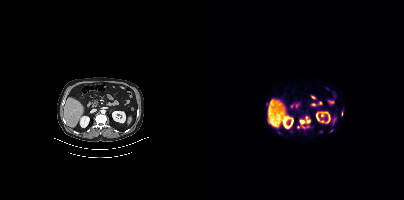
{"image_size":[404,200],"boxes_on":"pet_panel","coord_format":"x0,y0,x1,y1","partial":true,"lesion_bboxes":[[300,120,304,123]],"small_foci_centers":[[308,121]],"modality":"PSMA PET/CT","view":"axial","tracer":"[18F]PSMA-1007"}